Left: CT. Right: PSMA PET, same axial level, 18F-PSMA tracer. Acquired on Siemens Biograph mCT Flow 20. Slice position z = -1344 mm. PET matrix 200×200, 4.1 mm in-plane voxel size.
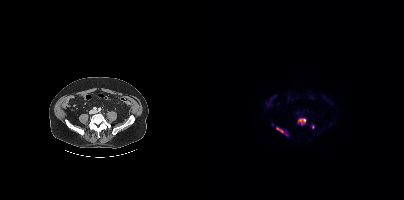
Coordinates are pixels of the whole 404×200 image, on the PET (right) panel. PSMA-avid tumor lesion bounding boxes (x0,y0,x1,y1): [298,118,305,124], [276,127,283,132]. Small PSMA-avid foci (2 to 4 PET voxels across) near (center x, center y): (272, 124), (312, 127).